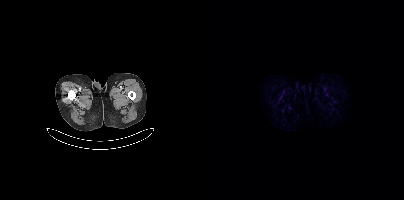
No tumor lesions annotated on this slice.